modality: PSMA PET/CT | tracer: 18F | view: axial | PET matrix: 200×200
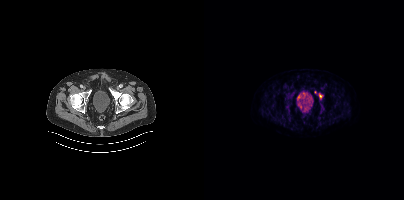
Coordinates are pixels of the whole 404×200 image, on the PET (right) panel. (showing 1 of 2 foci) PSMA-avid tumor lesion bounding box (x0, y0)-(x1, y1): (318, 93)-(323, 99).